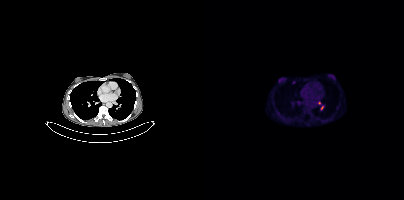
Coordinates are pixels of the whole 404×200 image, on the PET (right) panel. (showing 4 of 6 foci) Small PSMA-avid foci (2 to 4 PET voxels across) near (center x, center y): (319, 102); (293, 82); (278, 113); (321, 108).